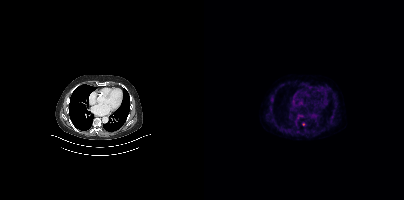
Technique: Two-panel axial: CT | PSMA PET, [18F]PSMA-1007 tracer.
Findings: Coordinates are pixels of the whole 404×200 image, on the PET (right) panel. Small PSMA-avid focus (2 to 4 PET voxels across) near (center x, center y): (303, 124).